De-identified by setting a box covering the face to black before release.
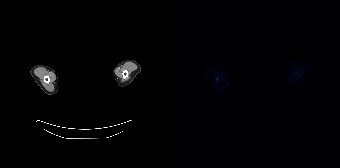
Only PSMA-avid lesion pieces thinner than 2 PET voxels on this slice (not listed).